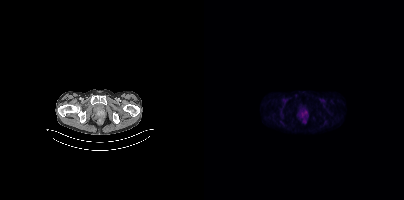
- Left: CT. Right: PSMA PET, same axial level, 18F tracer
- acquired on Siemens Biograph mCT Flow 20
Findings: Coordinates are pixels of the whole 404×200 image, on the PET (right) panel. PSMA-avid tumor lesion bounding box (x0, y0)-(x1, y1): (302, 111)-(306, 115). Small PSMA-avid focus (2 to 4 PET voxels across) near (center x, center y): (304, 121).